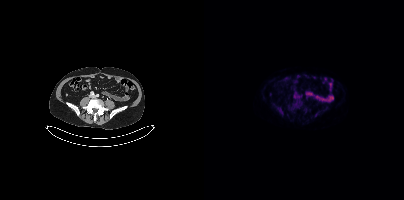
Technique: Left: CT. Right: PSMA PET, same axial level, 18F-PSMA tracer. slice 143 of 431. PET matrix 200×200, 4.1 mm in-plane voxel size.
Findings: No tumor lesions annotated on this slice.